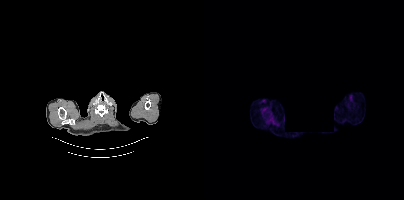
- Paired axial CT (left) and PSMA PET (right), 18F tracer
- acquired on Siemens Biograph mCT Flow 20
- PET matrix 200×200, 4.1 mm in-plane voxel size
- some pixels were blanked for anonymization
Findings: Coordinates are pixels of the whole 404×200 image, on the PET (right) panel. PSMA-avid tumor lesion bounding box (x0, y0)-(x1, y1): (263, 107)-(266, 111).